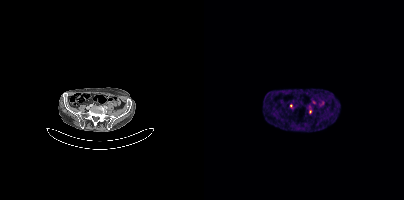
Coordinates are pixels of the whole 404×200 image, on the PET (right) panel. Small PSMA-avid focus (2 to 4 PET voxels across) near (center x, center y): (310, 111). Two-panel axial: CT | PSMA PET, [68Ga]Ga-PSMA-11 tracer. Acquired on Siemens Biograph mCT Flow 20. Slice position z = -946 mm.